Two-panel axial: CT | PSMA PET, [68Ga]Ga-PSMA-11 tracer.
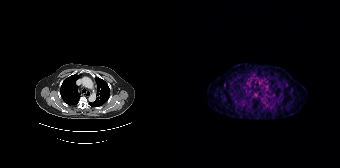
Coordinates are pixels of the whole 340×168 image, on the PET (right) panel. PSMA-avid tumor lesion bounding box (x0,y0,x1,y1): [265,86,268,90].